- Left: CT. Right: PSMA PET, same axial level, [18F]PSMA-1007 tracer
- PET matrix 200×200, 4.1 mm in-plane voxel size
- some pixels were blanked for anonymization
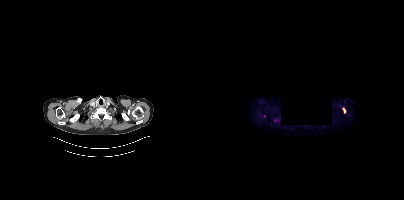
Findings: Coordinates are pixels of the whole 404×200 image, on the PET (right) panel. PSMA-avid tumor lesion bounding box (x1, y1, x2, y2): x1=343 y1=108 x2=345 y2=112.